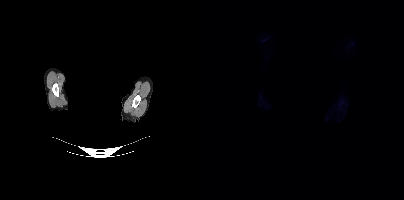
modality: PSMA PET/CT | tracer: 18F-PSMA | view: axial | redaction: head region blacked out before release
No tumor lesions annotated on this slice.